Technique: Two-panel axial: CT | PSMA PET, [18F]PSMA-1007 tracer. acquired on Siemens Biograph mCT Flow 20. slice 136 of 395.
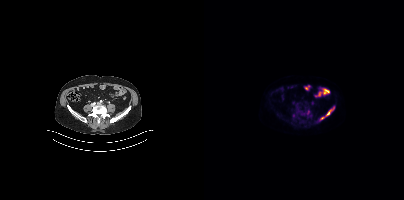
Findings: Coordinates are pixels of the whole 404×200 image, on the PET (right) panel. PSMA-avid tumor lesion bounding box (x0,y0,x1,y1): [320,107,334,119]. Small PSMA-avid foci (2 to 4 PET voxels across) near (center x, center y): (293, 115); (308, 112).